Left: CT. Right: PSMA PET, same axial level, 18F tracer. PET matrix 200×200, 4.1 mm in-plane voxel size.
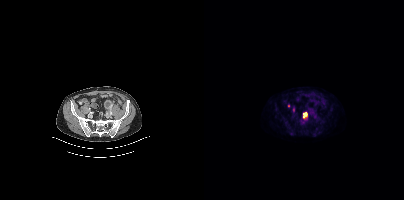
Coordinates are pixels of the whole 404×200 image, on the PET (right) panel. PSMA-avid tumor lesion bounding boxes:
| # | x0 | y0 | x1 | y1 |
|---|---|---|---|---|
| 1 | 303 | 112 | 307 | 118 |